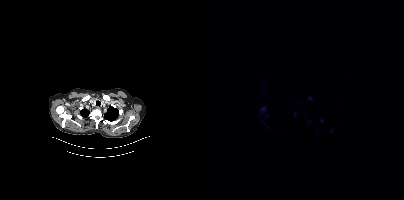
Coordinates are pixels of the whole 404×200 image, on the PET (right) panel. PSMA-avid tumor lesion bounding box (x1, y1, x2, y2): x1=308 y1=97 x2=312 y2=99. Small PSMA-avid foci (2 to 4 PET voxels across) near (center x, center y): (263, 109); (294, 114); (308, 121); (321, 120).